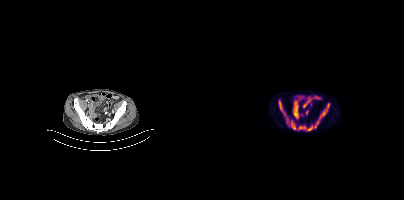
Coordinates are pixels of the whole 404×200 image, on the PET (right) panel. PSMA-avid tumor lesion bounding boxes (x0,y0,x1,y1): [278,100,309,130], [312,103,329,128].